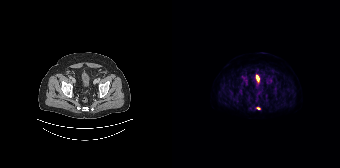
Coordinates are pixels of the whole 340×168 image, on the PET (right) panel. Small PSMA-avid focus (2 to 4 PET voxels across) near (center x, center y): (258, 108). Left: CT. Right: PSMA PET, same axial level, [18F]PSMA-1007 tracer. Acquired on Siemens Biograph 64-4R TruePoint. Slice 42 of 165.